modality: PSMA PET/CT | tracer: [18F]PSMA-1007 | view: axial | PET matrix: 200×200
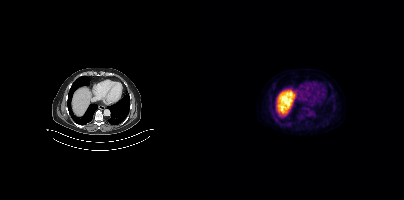
Negative for PSMA-avid disease on this slice.